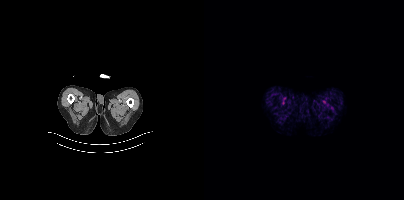
This slice has no annotated PSMA-avid lesion.